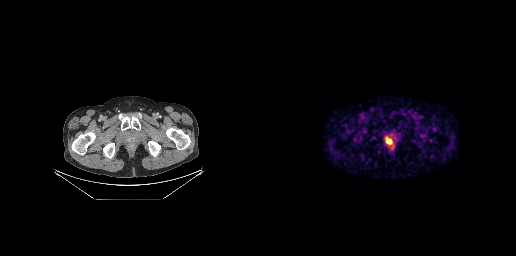
{"modality":"PSMA PET/CT","view":"axial","tracer":"[68Ga]Ga-PSMA-11","image_size":[516,256],"boxes_on":"pet_panel","coord_format":"x0,y0,x1,y1","lesion_bboxes":[[386,137,391,144]]}